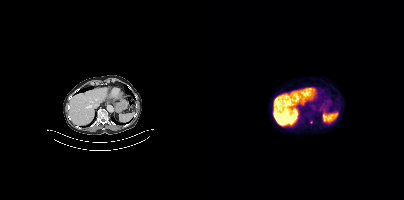
Only PSMA-avid lesion pieces thinner than 2 PET voxels on this slice (not listed). Left: CT. Right: PSMA PET, same axial level, 18F-PSMA tracer. Slice 235 of 423. PET matrix 200×200, 4.1 mm in-plane voxel size.